Technique: Left: CT. Right: PSMA PET, same axial level, [18F]PSMA-1007 tracer. PET matrix 200×200, 4.1 mm in-plane voxel size.
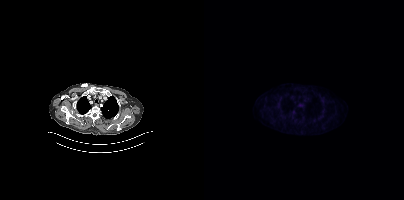
Findings: No PSMA-avid tumor lesions on this slice.